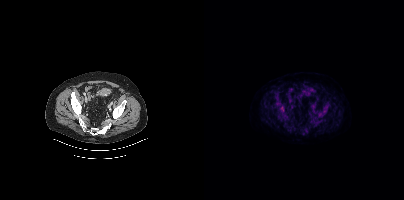
No tumor lesions annotated on this slice. Left: CT. Right: PSMA PET, same axial level, [18F]PSMA-1007 tracer. Slice position z = -794 mm.